Left: CT. Right: PSMA PET, same axial level, 18F-PSMA tracer. Acquired on GE Discovery 690. Slice 126 of 263. PET matrix 256×256, 2.7 mm in-plane voxel size.
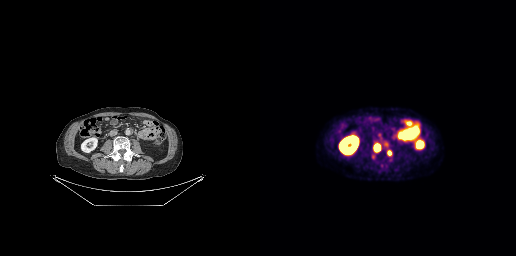
Coordinates are pixels of the whole 516×256 image, on the PET (right) panel. PSMA-avid tumor lesion bounding boxes (x0,y0,x1,y1): [373,139,389,151] [371,154,376,160] [387,150,391,155] [378,133,381,137]. Small PSMA-avid focus (2 to 4 PET voxels across) near (center x, center y): (386, 129).